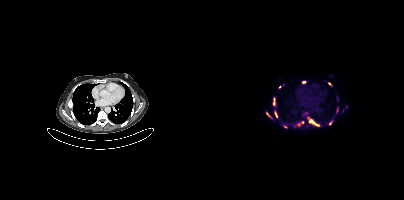
Coordinates are pixels of the whole 404×200 image, on the PET (right) panel. (showing 12 of 14 foci) PSMA-avid tumor lesion bounding boxes (x1, y1, x2, y2): x1=293 y1=121 x2=303 y2=127; x1=309 y1=119 x2=318 y2=125; x1=329 y1=120 x2=332 y2=125; x1=275 y1=112 x2=277 y2=117; x1=273 y1=98 x2=274 y2=104; x1=337 y1=107 x2=338 y2=112; x1=266 y1=113 x2=270 y2=116. Small PSMA-avid foci (2 to 4 PET voxels across) near (center x, center y): (285, 126); (280, 87); (304, 81); (329, 83); (283, 84).
modality: PSMA PET/CT | tracer: [18F]PSMA-1007 | view: axial | PET matrix: 200×200